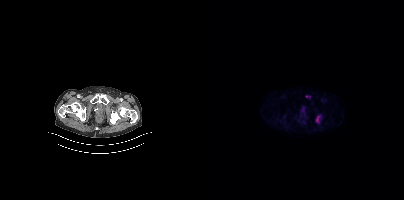
Coordinates are pixels of the whole 404×200 image, on the PET (right) panel. (showing 1 of 2 foci) PSMA-avid tumor lesion bounding box (x0,y0,x1,y1): [316,116,319,122].